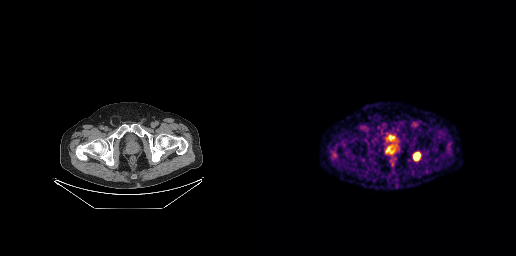
Coordinates are pixels of the whole 516×256 image, on the PET (right) panel. PSMA-avid tumor lesion bounding box (x0, y0)-(x1, y1): (413, 152)-(420, 160).